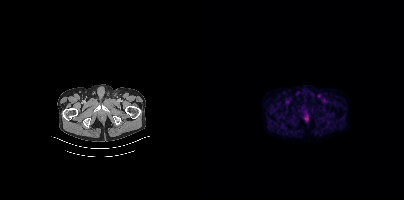
Technique: Left: CT. Right: PSMA PET, same axial level, 18F tracer. acquired on Siemens Biograph mCT Flow 20.
Findings: Coordinates are pixels of the whole 404×200 image, on the PET (right) panel. Small PSMA-avid focus (2 to 4 PET voxels across) near (center x, center y): (318, 95).